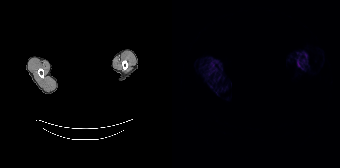
Negative for PSMA-avid disease on this slice. Left: CT. Right: PSMA PET, same axial level, 68Ga tracer. Slice position z = -33 mm. De-identified by setting a box covering the face to black before release.